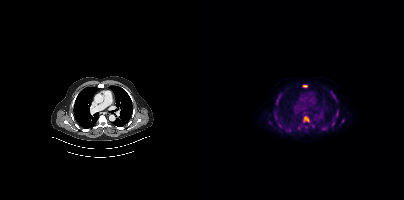
modality: PSMA PET/CT | tracer: 18F-PSMA | view: axial | PET matrix: 200×200
Coordinates are pixels of the whole 404×200 image, on the PET (right) panel. (showing 12 of 14 foci) PSMA-avid tumor lesion bounding boxes (x0, y0)-(x1, y1): (303, 116)-(309, 122) | (335, 109)-(338, 116) | (302, 85)-(307, 87) | (278, 123)-(282, 128) | (333, 96)-(337, 101) | (331, 121)-(334, 126) | (276, 100)-(278, 104) | (275, 115)-(276, 119). Small PSMA-avid foci (2 to 4 PET voxels across) near (center x, center y): (289, 129) | (343, 120) | (306, 126) | (298, 128).